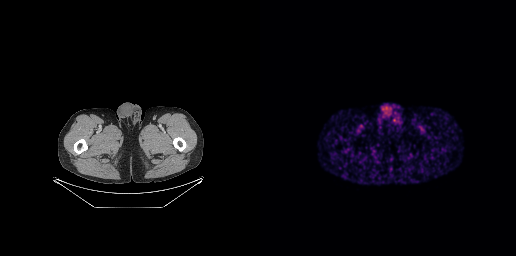
Left: CT. Right: PSMA PET, same axial level, 68Ga-PSMA tracer. Acquired on GE Discovery 690. Slice 28 of 263. PET matrix 256×256, 2.7 mm in-plane voxel size. No tumor lesions annotated on this slice.